Left: CT. Right: PSMA PET, same axial level, 18F tracer. Acquired on Siemens Biograph mCT Flow 20. Slice position z = -1260 mm.
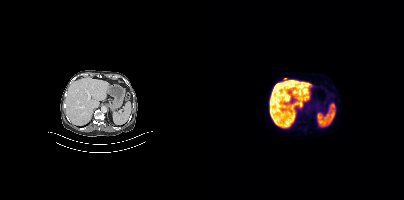
Only PSMA-avid lesion pieces thinner than 2 PET voxels on this slice (not listed).